Paired axial CT (left) and PSMA PET (right), 18F tracer. PET matrix 200×200, 4.1 mm in-plane voxel size. Facial anatomy redacted by setting a rectangular region of the head to black.
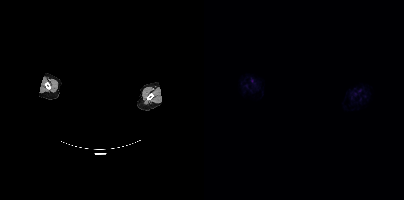
Negative for PSMA-avid disease on this slice.